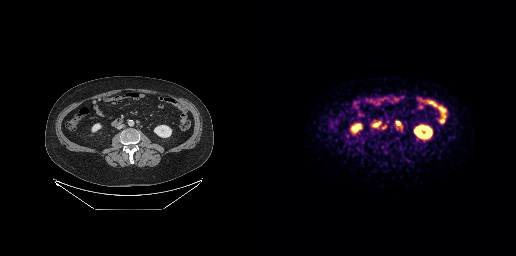
Coordinates are pixels of the whole 516×256 image, on the PET (right) panel. PSMA-avid tumor lesion bounding box (x0, y0)-(x1, y1): (396, 121)-(400, 125).